Paired axial CT (left) and PSMA PET (right), [18F]PSMA-1007 tracer. PET matrix 168×168, 4.1 mm in-plane voxel size.
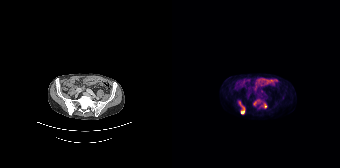
Coordinates are pixels of the whole 340×168 image, on the PET (right) panel. PSMA-avid tumor lesion bounding boxes (partial; 1 more focus not listed):
| # | x0 | y0 | x1 | y1 |
|---|---|---|---|---|
| 1 | 238 | 101 | 245 | 113 |
| 2 | 264 | 103 | 266 | 108 |
Small PSMA-avid focus (2 to 4 PET voxels across) near (center x, center y): (255, 103).